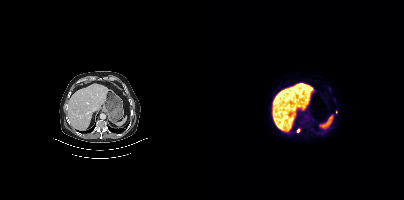
Coordinates are pixels of the whole 404×200 image, on the PET (right) panel. Small PSMA-avid foci (2 to 4 PET voxels across) near (center x, center y): (298, 130); (336, 112).